- Paired axial CT (left) and PSMA PET (right), [18F]PSMA-1007 tracer
- acquired on GE Discovery 690
- PET matrix 256×256, 2.7 mm in-plane voxel size
- any black rectangle over the head is a privacy mask, not anatomy
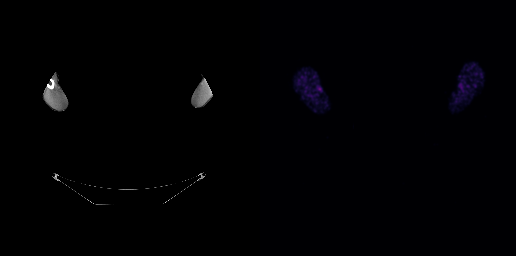
Findings: Negative for PSMA-avid disease on this slice.